Paired axial CT (left) and PSMA PET (right), [68Ga]Ga-PSMA-11 tracer. Slice position z = -402 mm.
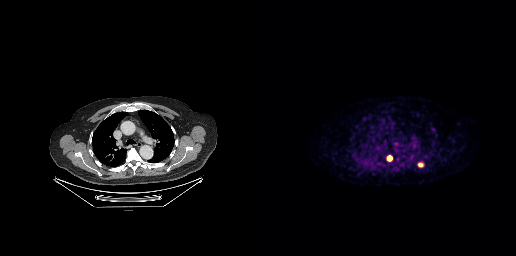
Coordinates are pixels of the whole 516×256 image, on the PET (right) panel. PSMA-avid tumor lesion bounding boxes:
| # | x0 | y0 | x1 | y1 |
|---|---|---|---|---|
| 1 | 387 | 155 | 392 | 161 |
| 2 | 418 | 163 | 422 | 166 |